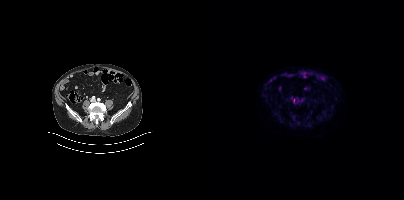
Paired axial CT (left) and PSMA PET (right), 18F-PSMA tracer. Only PSMA-avid lesion pieces thinner than 2 PET voxels on this slice (not listed).